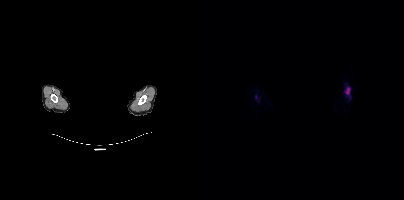
Findings: Coordinates are pixels of the whole 404×200 image, on the PET (right) panel. PSMA-avid tumor lesion bounding box (x1, y1, x2, y2): x1=345 y1=87 x2=350 y2=94.
- a rectangular block over the head has been blanked out for de-identification
- Two-panel axial: CT | PSMA PET, 18F-PSMA tracer
- acquired on Siemens Biograph mCT Flow 20
- slice 375 of 387
- PET matrix 200×200, 4.1 mm in-plane voxel size